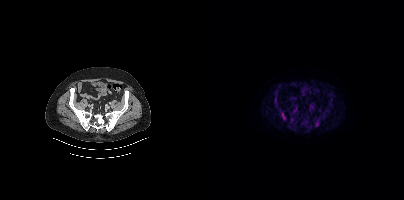
Technique: Left: CT. Right: PSMA PET, same axial level, [18F]PSMA-1007 tracer. slice position z = -1293 mm. PET matrix 200×200, 4.1 mm in-plane voxel size.
Findings: Coordinates are pixels of the whole 404×200 image, on the PET (right) panel. (showing 10 of 11 foci) PSMA-avid tumor lesion bounding boxes (x0,y0,x1,y1): [314,119,320,126], [280,110,286,120], [273,89,278,95], [293,108,297,112], [329,98,332,103], [275,105,280,109], [324,109,328,113], [292,122,296,125]. Small PSMA-avid foci (2 to 4 PET voxels across) near (center x, center y): (275, 101), (307, 125).